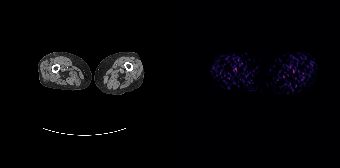
- Paired axial CT (left) and PSMA PET (right), 68Ga tracer
- acquired on Siemens Biograph 64-4R TruePoint
Findings: No PSMA-avid tumor lesions on this slice.